Left: CT. Right: PSMA PET, same axial level, [68Ga]Ga-PSMA-11 tracer. Slice 322 of 405. PET matrix 200×200, 4.1 mm in-plane voxel size.
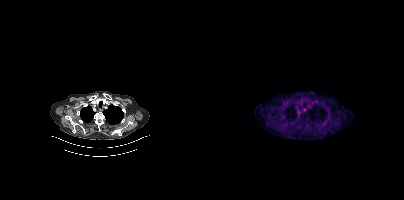
No tumor lesions annotated on this slice.